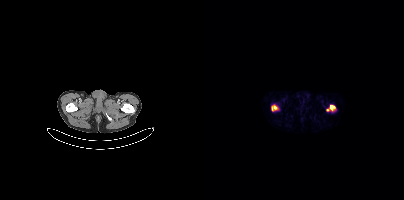
- Left: CT. Right: PSMA PET, same axial level, 68Ga tracer
- acquired on Siemens Biograph mCT Flow 20
- slice 22 of 393
- PET matrix 200×200, 4.1 mm in-plane voxel size
Findings: Coordinates are pixels of the whole 404×200 image, on the PET (right) panel. PSMA-avid tumor lesion bounding boxes (x0,y0,x1,y1): [327,105,335,110] [272,105,277,110].